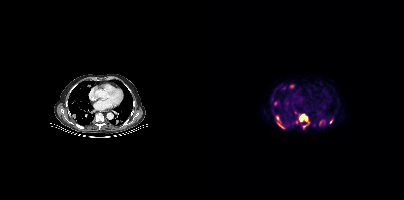
Coordinates are pixels of the whole 404×200 image, on the PET (right) panel. (showing 12 of 13 foci) PSMA-avid tumor lesion bounding boxes (x0, y0)-(x1, y1): (298, 114)-(309, 122) | (277, 122)-(284, 128) | (276, 116)-(279, 120) | (290, 84)-(294, 88) | (319, 121)-(322, 125) | (274, 101)-(277, 105) | (303, 124)-(307, 127) | (330, 119)-(332, 123). Small PSMA-avid foci (2 to 4 PET voxels across) near (center x, center y): (296, 121) | (284, 87) | (272, 99) | (295, 112).